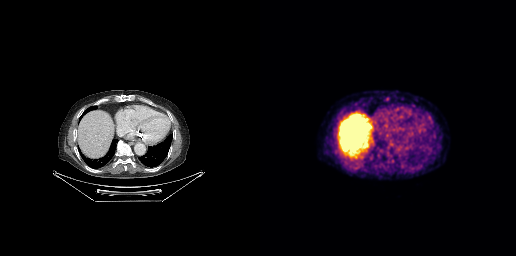
Coordinates are pixels of the whole 516×256 image, on the PET (right) panel. Small PSMA-avid focus (2 to 4 PET voxels across) near (center x, center y): (336, 151).